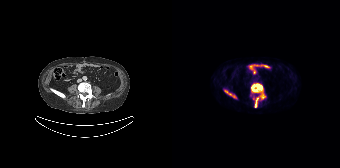
Coordinates are pixels of the whole 340×168 image, on the PET (right) panel. (showing 2 of 3 foci) PSMA-avid tumor lesion bounding boxes (x0, y0)-(x1, y1): (251, 83)-(265, 107) | (224, 90)-(235, 97).